Technique: Two-panel axial: CT | PSMA PET, 18F tracer. PET matrix 200×200, 4.1 mm in-plane voxel size.
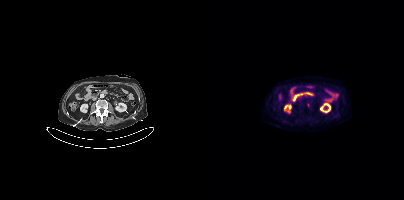
Findings: Only PSMA-avid lesion pieces thinner than 2 PET voxels on this slice (not listed).